Two-panel axial: CT | PSMA PET, 18F tracer. PET matrix 200×200, 4.1 mm in-plane voxel size.
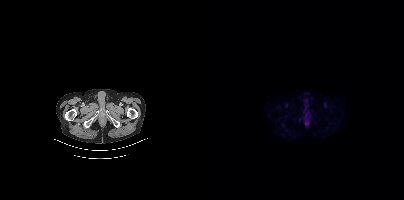
This slice has no annotated PSMA-avid lesion.